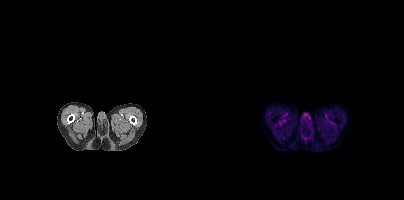
{"modality":"PSMA PET/CT","view":"axial","tracer":"18F-PSMA","image_size":[404,200],"boxes_on":"pet_panel","coord_format":"x0,y0,x1,y1","psma_avid_lesions":false}